- Two-panel axial: CT | PSMA PET, 68Ga-PSMA tracer
- acquired on GE Discovery 690
- slice position z = -482 mm
- PET matrix 256×256, 2.7 mm in-plane voxel size
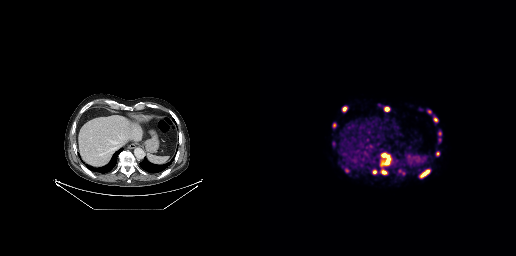
Findings: Coordinates are pixels of the whole 516×256 image, on the PET (right) panel. (showing 15 of 16 foci) PSMA-avid tumor lesion bounding boxes (x0, y0)-(x1, y1): (420, 169)-(429, 177) | (380, 165)-(385, 173) | (385, 107)-(389, 111) | (342, 107)-(346, 111) | (436, 151)-(439, 156) | (345, 168)-(349, 172) | (386, 159)-(388, 163). Small PSMA-avid foci (2 to 4 PET voxels across) near (center x, center y): (435, 119) | (374, 171) | (429, 111) | (385, 156) | (334, 125) | (439, 133) | (439, 139) | (399, 170).